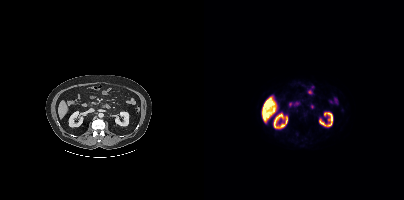
Findings: No tumor lesions annotated on this slice.
- Left: CT. Right: PSMA PET, same axial level, 18F-PSMA tracer
- acquired on Siemens Biograph mCT Flow 20